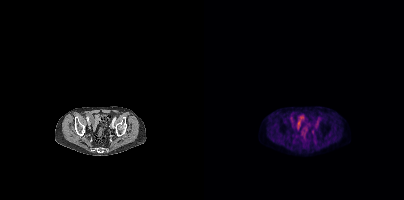
Left: CT. Right: PSMA PET, same axial level, [18F]PSMA-1007 tracer. PET matrix 200×200, 4.1 mm in-plane voxel size. No tumor lesions annotated on this slice.